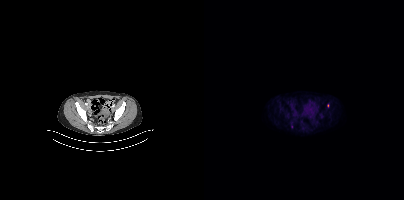
Coordinates are pixels of the whole 404×200 image, on the PET (right) panel. Small PSMA-avid focus (2 to 4 PET voxels across) near (center x, center y): (327, 105).
modality: PSMA PET/CT | tracer: [18F]PSMA-1007 | view: axial | PET matrix: 200×200